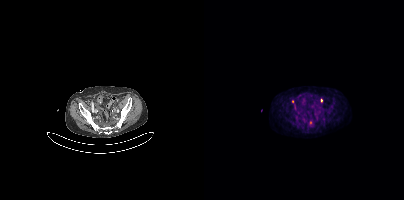
Findings: Coordinates are pixels of the whole 404×200 image, on the PET (right) panel. (showing 3 of 4 foci) PSMA-avid tumor lesion bounding boxes (x0,y0,x1,y1): [309,121,312,125]; [320,98,322,102]. Small PSMA-avid focus (2 to 4 PET voxels across) near (center x, center y): (292, 101).
Technique: Left: CT. Right: PSMA PET, same axial level, 18F tracer. slice position z = -1466 mm. PET matrix 200×200, 4.1 mm in-plane voxel size.